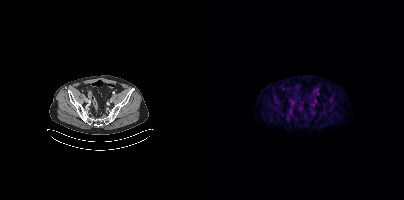
{"modality":"PSMA PET/CT","view":"axial","tracer":"18F-PSMA","image_size":[404,200],"boxes_on":"pet_panel","coord_format":"x0,y0,x1,y1","partial":true,"lesion_bboxes":[]}